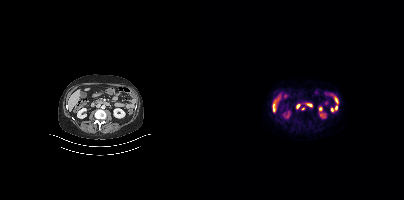
Two-panel axial: CT | PSMA PET, 18F tracer. Coordinates are pixels of the whole 404×200 image, on the PET (right) panel. Small PSMA-avid focus (2 to 4 PET voxels across) near (center x, center y): (302, 108).